Technique: Two-panel axial: CT | PSMA PET, 68Ga-PSMA tracer. acquired on GE Discovery 690. PET matrix 256×256, 2.7 mm in-plane voxel size.
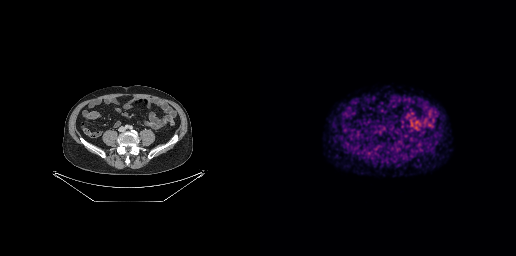
Findings: This slice has no annotated PSMA-avid lesion.